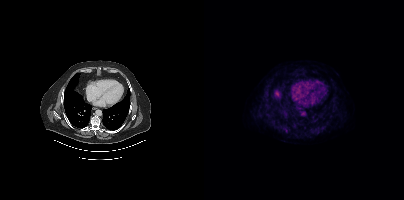
- Two-panel axial: CT | PSMA PET, 18F-PSMA tracer
- slice 280 of 435
- PET matrix 200×200, 4.1 mm in-plane voxel size
Findings: Negative for PSMA-avid disease on this slice.